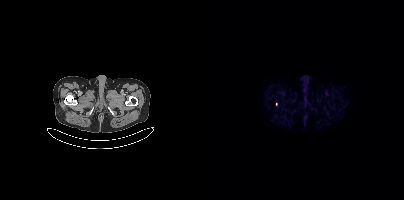
- Paired axial CT (left) and PSMA PET (right), [18F]PSMA-1007 tracer
Findings: Coordinates are pixels of the whole 404×200 image, on the PET (right) panel. Small PSMA-avid focus (2 to 4 PET voxels across) near (center x, center y): (276, 104).